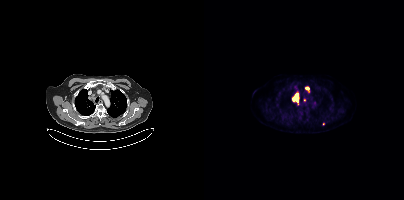
Left: CT. Right: PSMA PET, same axial level, 18F tracer. Coordinates are pixels of the whole 404×200 image, on the PET (right) panel. PSMA-avid tumor lesion bounding box (x0, y0)-(x1, y1): (293, 93)-(298, 102). Small PSMA-avid foci (2 to 4 PET voxels across) near (center x, center y): (306, 88); (323, 123).